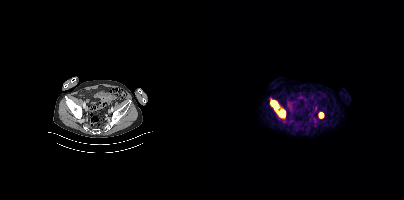
Findings: Coordinates are pixels of the whole 404×200 image, on the PET (right) panel. PSMA-avid tumor lesion bounding boxes (x0, y0)-(x1, y1): (270, 99)-(285, 118) / (319, 112)-(323, 117).
- Paired axial CT (left) and PSMA PET (right), 18F tracer
- slice 113 of 427
- PET matrix 200×200, 4.1 mm in-plane voxel size